- Paired axial CT (left) and PSMA PET (right), 18F tracer
- slice position z = -1246 mm
- PET matrix 200×200, 4.1 mm in-plane voxel size
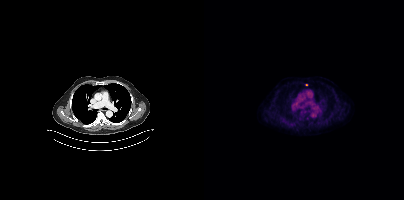
Findings: Coordinates are pixels of the whole 404×200 image, on the PET (right) panel. Small PSMA-avid focus (2 to 4 PET voxels across) near (center x, center y): (306, 84).